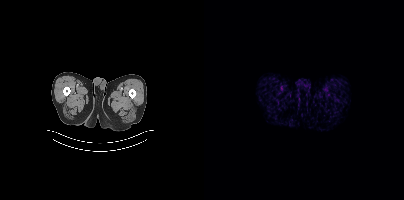
No PSMA-avid tumor lesions on this slice.